modality: PSMA PET/CT | tracer: 68Ga | view: axial
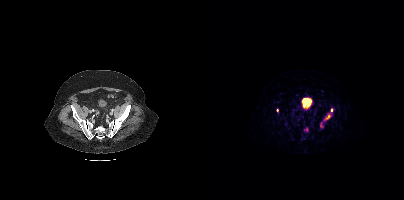
Coordinates are pixels of the whole 404×200 image, on the PET (right) panel. (showing 2 of 3 foci) PSMA-avid tumor lesion bounding box (x1, y1, x2, y2): x1=320 y1=108 x2=333 y2=124. Small PSMA-avid focus (2 to 4 PET voxels across) near (center x, center y): (277, 110).